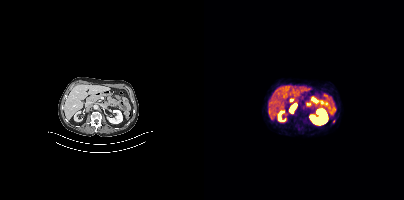
Findings: Coordinates are pixels of the whole 404×200 image, on the PET (right) panel. PSMA-avid tumor lesion bounding box (x0,y0,x1,y1): [290,104,296,112]. Small PSMA-avid focus (2 to 4 PET voxels across) near (center x, center y): (333, 121).
- Paired axial CT (left) and PSMA PET (right), 68Ga tracer
- acquired on Siemens Biograph mCT Flow 20
- PET matrix 200×200, 4.1 mm in-plane voxel size